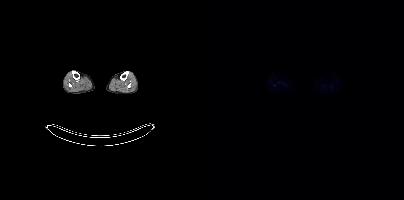
No PSMA-avid tumor lesions on this slice.